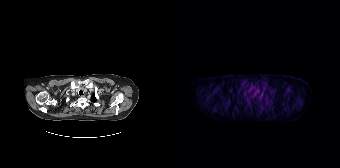
No PSMA-avid tumor lesions on this slice.